- Two-panel axial: CT | PSMA PET, 18F tracer
- slice 93 of 389
- PET matrix 200×200, 4.1 mm in-plane voxel size
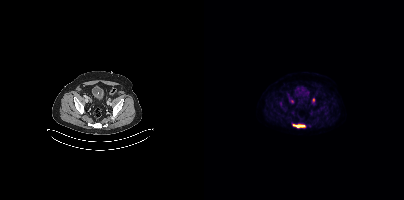
Findings: Coordinates are pixels of the whole 404×200 image, on the PET (right) panel. PSMA-avid tumor lesion bounding box (x0,y0,x1,y1): [292,124,305,127]. Small PSMA-avid focus (2 to 4 PET voxels across) near (center x, center y): (313, 100).